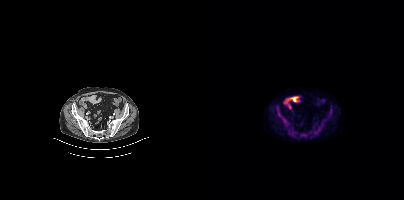
- Paired axial CT (left) and PSMA PET (right), 18F-PSMA tracer
- acquired on Siemens Biograph mCT Flow 20
- slice position z = -1496 mm
- PET matrix 200×200, 4.1 mm in-plane voxel size
Findings: Coordinates are pixels of the whole 404×200 image, on the PET (right) panel. PSMA-avid tumor lesion bounding boxes (x1, y1, x2, y2): x1=282 y1=118 x2=289 y2=126 / x1=276 y1=106 x2=281 y2=116 / x1=300 y1=133 x2=308 y2=136 / x1=328 y1=108 x2=332 y2=118.